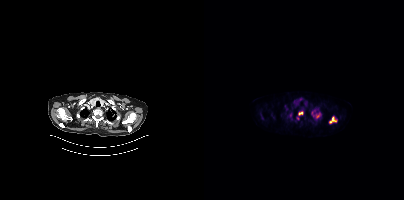
Paired axial CT (left) and PSMA PET (right), [18F]PSMA-1007 tracer. PET matrix 200×200, 4.1 mm in-plane voxel size.
Coordinates are pixels of the whole 404×200 image, on the PET (right) panel. PSMA-avid tumor lesion bounding boxes (partial; 1 more focus not listed):
| # | x0 | y0 | x1 | y1 |
|---|---|---|---|---|
| 1 | 329 | 117 | 336 | 123 |
| 2 | 316 | 113 | 320 | 118 |
| 3 | 312 | 112 | 313 | 116 |
Small PSMA-avid foci (2 to 4 PET voxels across) near (center x, center y): (300, 113); (285, 106).